Paired axial CT (left) and PSMA PET (right), 18F-PSMA tracer. Acquired on Siemens Biograph mCT Flow 20. PET matrix 200×200, 4.1 mm in-plane voxel size.
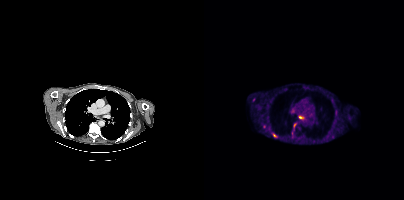
Coordinates are pixels of the whole 404×200 image, on the PET (right) panel. (showing 2 of 5 foci) Small PSMA-avid foci (2 to 4 PET voxels across) near (center x, center y): (274, 135); (267, 117).